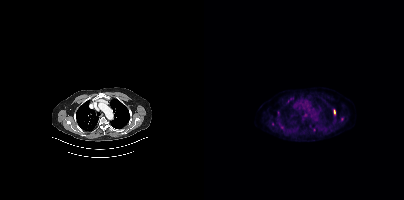
Technique: Left: CT. Right: PSMA PET, same axial level, [18F]PSMA-1007 tracer. slice position z = -1031 mm. PET matrix 200×200, 4.1 mm in-plane voxel size.
Findings: Coordinates are pixels of the whole 404×200 image, on the PET (right) panel. Small PSMA-avid foci (2 to 4 PET voxels across) near (center x, center y): (342, 118); (282, 127); (314, 129); (334, 111); (272, 124); (278, 112).